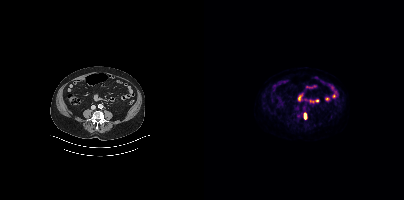
Coordinates are pixels of the whole 404×200 image, on the PET (right) panel. PSMA-avid tumor lesion bounding box (x1, y1, x2, y2): x1=304 y1=113 x2=306 y2=119.